Technique: Paired axial CT (left) and PSMA PET (right), [18F]PSMA-1007 tracer. PET matrix 200×200, 4.1 mm in-plane voxel size.
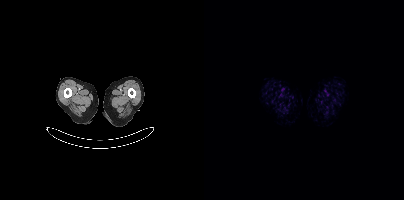
Findings: No PSMA-avid tumor lesions on this slice.